- Paired axial CT (left) and PSMA PET (right), 18F tracer
- PET matrix 200×200, 4.1 mm in-plane voxel size
- the face region was removed for patient privacy by blanking a rectangle over the head
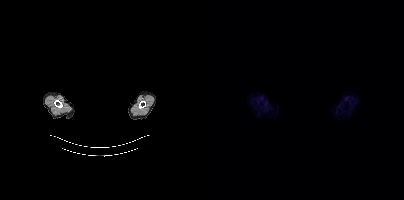
Findings: No tumor lesions annotated on this slice.